- Two-panel axial: CT | PSMA PET, 18F tracer
- slice 257 of 429
- PET matrix 200×200, 4.1 mm in-plane voxel size
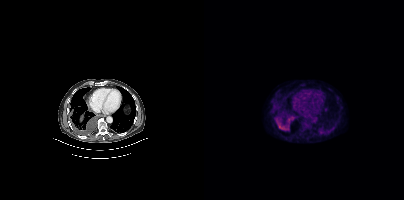
Findings: Coordinates are pixels of the whole 404×200 image, on the PET (right) panel. PSMA-avid tumor lesion bounding boxes (x0, y0)-(x1, y1): (276, 119)-(287, 130) | (288, 115)-(294, 121).